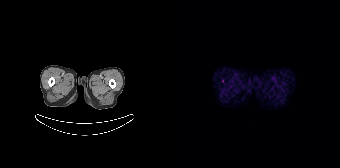
This slice has no annotated PSMA-avid lesion. Left: CT. Right: PSMA PET, same axial level, [68Ga]Ga-PSMA-11 tracer. Acquired on Siemens Biograph 64-4R TruePoint.